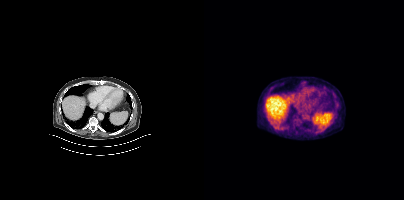
Paired axial CT (left) and PSMA PET (right), 18F-PSMA tracer. Slice 238 of 377. PET matrix 200×200, 4.1 mm in-plane voxel size. No tumor lesions annotated on this slice.